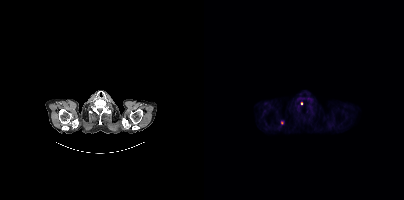
Technique: Paired axial CT (left) and PSMA PET (right), [18F]PSMA-1007 tracer.
Findings: Coordinates are pixels of the whole 404×200 image, on the PET (right) panel. Small PSMA-avid focus (2 to 4 PET voxels across) near (center x, center y): (301, 103).